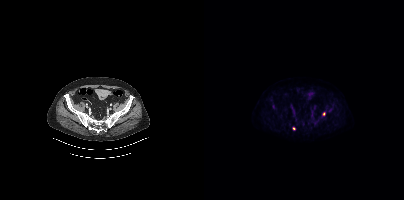
{"modality":"PSMA PET/CT","view":"axial","tracer":"[18F]PSMA-1007","image_size":[404,200],"boxes_on":"pet_panel","coord_format":"x0,y0,x1,y1","lesion_bboxes":[],"small_foci_centers":[[323,113],[294,128]]}